- Two-panel axial: CT | PSMA PET, [18F]PSMA-1007 tracer
- acquired on Siemens Biograph mCT Flow 20
- slice 17 of 403
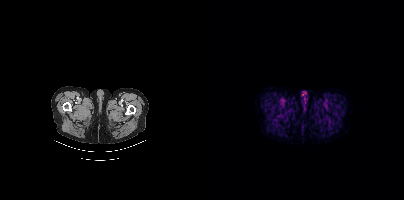
Findings: This slice has no annotated PSMA-avid lesion.